Left: CT. Right: PSMA PET, same axial level, [18F]PSMA-1007 tracer. Acquired on Siemens Biograph mCT Flow 20.
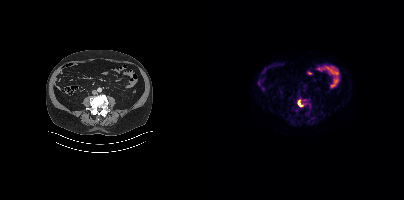
Coordinates are pixels of the whole 404×200 image, on the PET (right) panel. PSMA-avid tumor lesion bounding boxes:
| # | x0 | y0 | x1 | y1 |
|---|---|---|---|---|
| 1 | 298 | 100 | 302 | 106 |